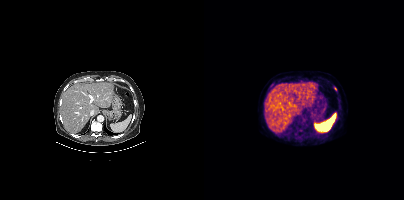
Coordinates are pixels of the whole 404×200 image, on the PET (right) panel. Small PSMA-avid foci (2 to 4 PET voxels across) near (center x, center y): (271, 84); (335, 88).